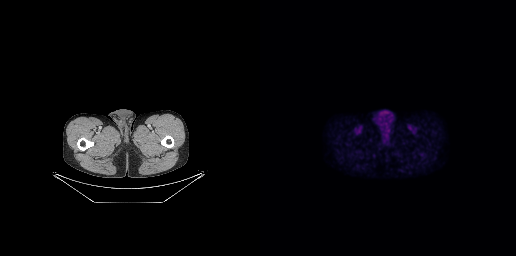
- Two-panel axial: CT | PSMA PET, [18F]PSMA-1007 tracer
- slice 31 of 263
Findings: No PSMA-avid tumor lesions on this slice.